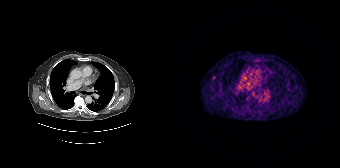
Coordinates are pixels of the whole 340×168 image, on the PET (right) panel. Small PSMA-avid focus (2 to 4 PET voxels across) near (center x, center y): (213, 77).
modality: PSMA PET/CT | tracer: 68Ga | view: axial